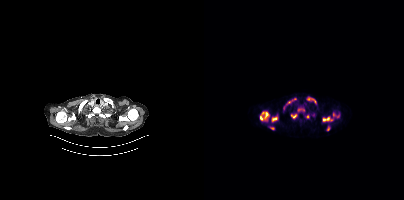
- Paired axial CT (left) and PSMA PET (right), 68Ga-PSMA tracer
- acquired on Siemens Biograph mCT Flow 20
Findings: Coordinates are pixels of the whole 404×200 image, on the PET (right) panel. (showing 11 of 14 foci) PSMA-avid tumor lesion bounding boxes (x1, y1, x2, y2): x1=260 y1=112 x2=268 y2=120 / x1=323 y1=117 x2=333 y2=121 / x1=333 y1=112 x2=339 y2=118 / x1=272 y1=117 x2=277 y2=121 / x1=287 y1=98 x2=296 y2=103 / x1=308 y1=98 x2=315 y2=103 / x1=298 y1=108 x2=304 y2=111 / x1=291 y1=114 x2=296 y2=118 / x1=327 y1=126 x2=330 y2=130 / x1=270 y1=127 x2=274 y2=129. Small PSMA-avid focus (2 to 4 PET voxels across) near (center x, center y): (307, 116).